Technique: Two-panel axial: CT | PSMA PET, [18F]PSMA-1007 tracer. acquired on GE Discovery 690.
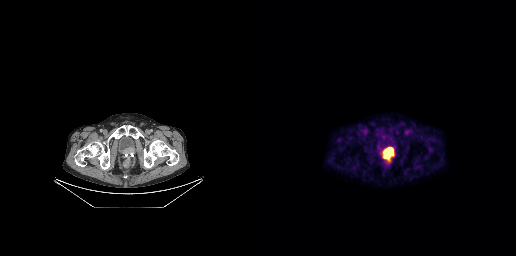
Findings: Coordinates are pixels of the whole 516×256 image, on the PET (right) panel. PSMA-avid tumor lesion bounding box (x0, y0)-(x1, y1): (383, 147)-(393, 159).